- Paired axial CT (left) and PSMA PET (right), [18F]PSMA-1007 tracer
- slice position z = -1492 mm
- PET matrix 200×200, 4.1 mm in-plane voxel size
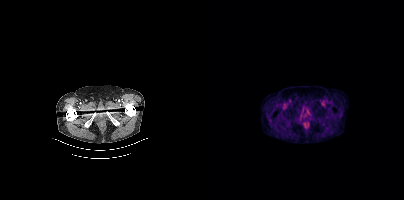
Findings: No tumor lesions annotated on this slice.